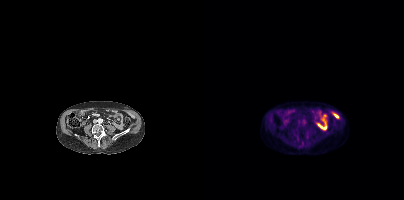
Coordinates are pixels of the whole 404×200 image, on the PET (right) panel. Small PSMA-avid focus (2 to 4 PET voxels across) near (center x, center y): (302, 143).